Two-panel axial: CT | PSMA PET, [18F]PSMA-1007 tracer. Slice 208 of 417. PET matrix 200×200, 4.1 mm in-plane voxel size.
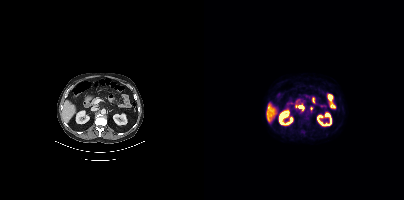
Coordinates are pixels of the whole 404×200 image, on the PET (right) panel. PSMA-avid tumor lesion bounding boxes (partial; 1 more focus not listed):
| # | x0 | y0 | x1 | y1 |
|---|---|---|---|---|
| 1 | 299 | 106 | 303 | 109 |